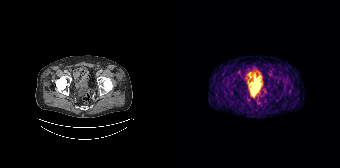
{"image_size":[340,168],"boxes_on":"pet_panel","coord_format":"x0,y0,x1,y1","partial":true,"lesion_bboxes":[],"modality":"PSMA PET/CT","view":"axial","tracer":"68Ga-PSMA"}